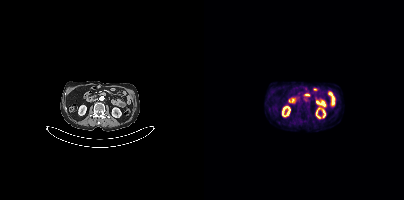
No PSMA-avid tumor lesions on this slice.